Two-panel axial: CT | PSMA PET, [18F]PSMA-1007 tracer. Acquired on Siemens Biograph mCT Flow 20. PET matrix 200×200, 4.1 mm in-plane voxel size.
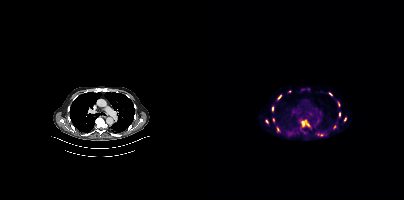
Coordinates are pixels of the whole 404×200 image, on the PET (right) panel. PSMA-avid tumor lesion bounding boxes (x0,y0,x1,y1): [301,120,310,127]; [337,101,340,106]; [277,95,281,99]; [339,112,340,117]; [277,127,279,131]; [272,107,273,111]. Small PSMA-avid foci (2 to 4 PET voxels across) near (center x, center y): (266, 121); (289, 91); (330, 93); (273, 119); (345, 119); (303, 89); (308, 88).